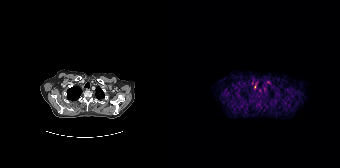
Two-panel axial: CT | PSMA PET, 68Ga-PSMA tracer. Acquired on Siemens Biograph 64-4R TruePoint. Slice position z = -0 mm. PET matrix 168×168, 4.1 mm in-plane voxel size. Coordinates are pixels of the whole 340×168 image, on the PET (right) panel. (showing 2 of 4 foci) Small PSMA-avid foci (2 to 4 PET voxels across) near (center x, center y): (268, 82) / (254, 86).